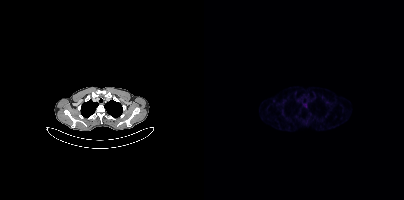
{"modality":"PSMA PET/CT","view":"axial","tracer":"68Ga-PSMA","image_size":[404,200],"boxes_on":"pet_panel","coord_format":"x0,y0,x1,y1","psma_avid_lesions":false}